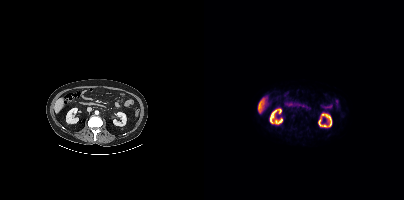
- Left: CT. Right: PSMA PET, same axial level, 18F tracer
Findings: Negative for PSMA-avid disease on this slice.